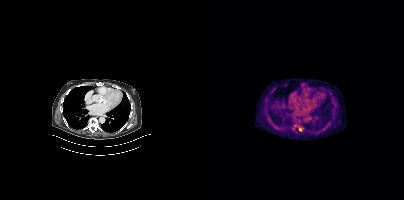
Coordinates are pixels of the whole 404×200 image, on the PET (right) panel. Small PSMA-avid focus (2 to 4 PET voxels across) near (center x, center y): (300, 129).